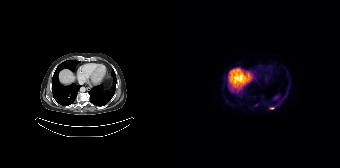
{"image_size":[340,168],"boxes_on":"pet_panel","coord_format":"x0,y0,x1,y1","lesion_bboxes":[[270,107,274,109]],"modality":"PSMA PET/CT","view":"axial","tracer":"18F-PSMA"}